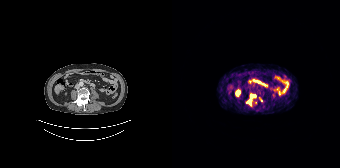
Coordinates are pixels of the whole 340×168 image, on the PET (right) panel. PSMA-avid tumor lesion bounding boxes:
| # | x0 | y0 | x1 | y1 |
|---|---|---|---|---|
| 1 | 250 | 94 | 255 | 97 |
| 2 | 247 | 100 | 251 | 104 |
Small PSMA-avid focus (2 to 4 PET voxels across) near (center x, center y): (237, 93).
Left: CT. Right: PSMA PET, same axial level, 68Ga-PSMA tracer. Slice position z = -1118 mm.